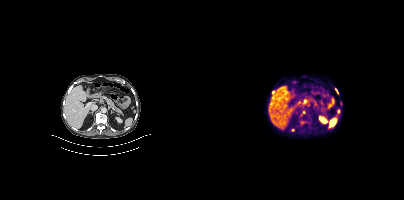
- Paired axial CT (left) and PSMA PET (right), 18F-PSMA tracer
- PET matrix 200×200, 4.1 mm in-plane voxel size
Findings: Coordinates are pixels of the whole 404×200 image, on the PET (right) panel. (showing 5 of 6 foci) PSMA-avid tumor lesion bounding boxes (x1, y1, x2, y2): x1=300 y1=111 x2=305 y2=115; x1=335 y1=88 x2=338 y2=93; x1=301 y1=121 x2=305 y2=123. Small PSMA-avid foci (2 to 4 PET voxels across) near (center x, center y): (292, 130); (273, 92).